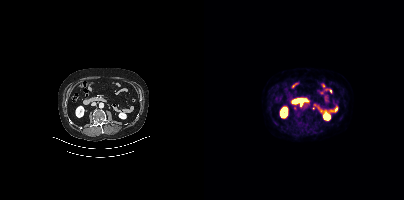
{"image_size":[404,200],"boxes_on":"pet_panel","coord_format":"x0,y0,x1,y1","partial":true,"lesion_bboxes":[],"small_foci_centers":[[294,107]],"modality":"PSMA PET/CT","view":"axial","tracer":"18F"}